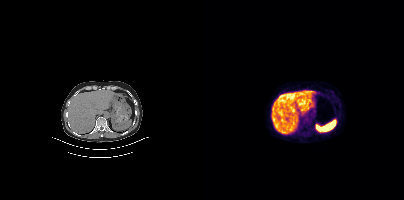
Left: CT. Right: PSMA PET, same axial level, 68Ga tracer. PET matrix 200×200, 4.1 mm in-plane voxel size. This slice has no annotated PSMA-avid lesion.